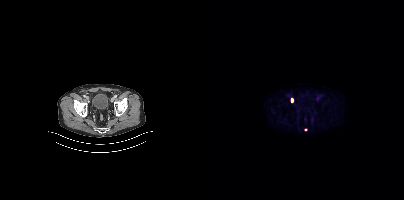
Findings: Only PSMA-avid lesion pieces thinner than 2 PET voxels on this slice (not listed).
- Left: CT. Right: PSMA PET, same axial level, 18F-PSMA tracer
- acquired on Siemens Biograph mCT Flow 20
- slice position z = -1384 mm